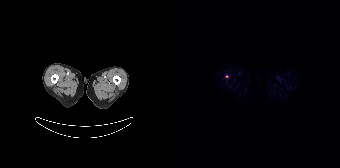
Technique: Paired axial CT (left) and PSMA PET (right), 18F-PSMA tracer. slice position z = -1366 mm. PET matrix 168×168, 4.1 mm in-plane voxel size.
Findings: Coordinates are pixels of the whole 340×168 image, on the PET (right) panel. Small PSMA-avid focus (2 to 4 PET voxels across) near (center x, center y): (227, 76).